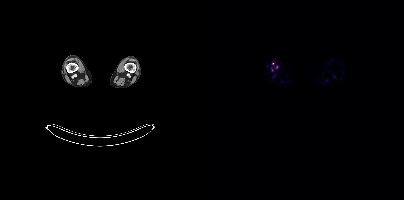
Findings: Coordinates are pixels of the whole 404×200 image, on the PET (right) panel. (showing 1 of 3 foci) Small PSMA-avid focus (2 to 4 PET voxels across) near (center x, center y): (272, 63).
- Paired axial CT (left) and PSMA PET (right), 18F-PSMA tracer
- acquired on Siemens Biograph mCT Flow 20
- slice position z = -1355 mm
- PET matrix 200×200, 4.1 mm in-plane voxel size